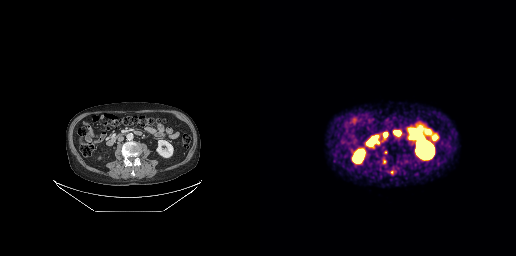
Technique: Two-panel axial: CT | PSMA PET, 68Ga-PSMA tracer.
Findings: Coordinates are pixels of the whole 516×256 image, on the PET (right) panel. (showing 4 of 5 foci) PSMA-avid tumor lesion bounding boxes (x0,y0,x1,y1): [376,141,380,144], [404,160,408,163]. Small PSMA-avid foci (2 to 4 PET voxels across) near (center x, center y): (385, 152), (392, 172).